Two-panel axial: CT | PSMA PET, 68Ga-PSMA tracer.
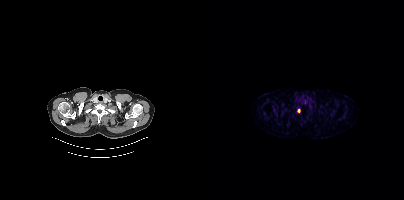
Coordinates are pixels of the whole 404×200 image, on the PET (right) panel. Small PSMA-avid focus (2 to 4 PET voxels across) near (center x, center y): (298, 110).